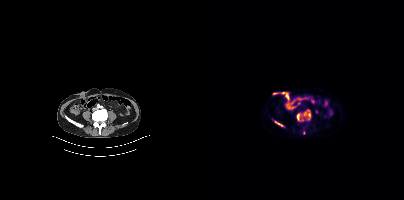
Coordinates are pixels of the whole 404×200 image, on the PET (right) panel. (showing 3 of 5 foci) PSMA-avid tumor lesion bounding boxes (x0,y0,x1,y1): [304,112,310,119]; [297,114,300,120]; [274,121,283,126]. Two-panel axial: CT | PSMA PET, [18F]PSMA-1007 tracer. Slice position z = -694 mm.